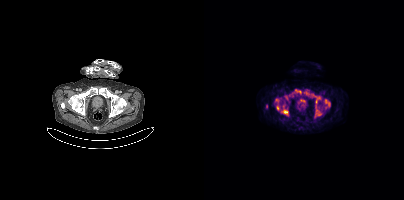
Coordinates are pixels of the whole 404×200 image, on the PET (right) panel. (showing 9 of 11 foci) PSMA-avid tumor lesion bounding boxes (x0, y0)-(x1, y1): (281, 109)-(287, 114) / (325, 100)-(330, 106) / (297, 90)-(301, 94) / (284, 95)-(288, 100) / (316, 97)-(320, 103) / (289, 93)-(293, 97) / (316, 110)-(321, 115) / (276, 106)-(279, 110). Small PSMA-avid focus (2 to 4 PET voxels across) near (center x, center y): (266, 106).